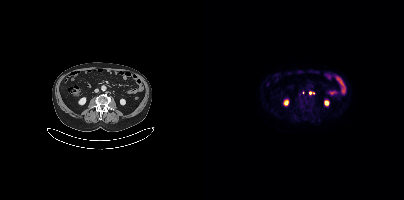
This slice has no annotated PSMA-avid lesion.